Two-panel axial: CT | PSMA PET, 18F tracer.
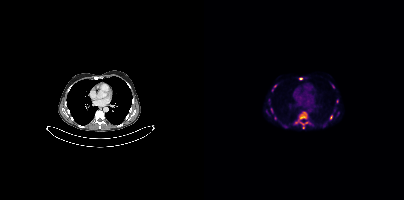
Coordinates are pixels of the whole 404×200 image, on the PET (right) panel. PSMA-avid tumor lesion bounding boxes (partial; 6 more foci not listed):
| # | x0 | y0 | x1 | y1 |
|---|---|---|---|---|
| 1 | 295 | 112 | 308 | 128 |
| 2 | 330 | 115 | 332 | 119 |
| 3 | 271 | 108 | 273 | 112 |
Small PSMA-avid foci (2 to 4 PET voxels across) near (center x, center y): (300, 78); (333, 86); (275, 86).